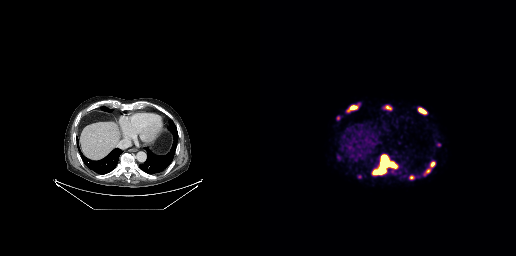
modality: PSMA PET/CT | tracer: 68Ga-PSMA | view: axial
Coordinates are pixels of the whole 516×256 image, on the PET (right) panel. (showing 9 of 11 foci) PSMA-avid tumor lesion bounding boxes (x1, y1, x2, y2): x1=372 y1=156 x2=396 y2=174 | x1=418 y1=108 x2=426 y2=113 | x1=351 y1=105 x2=357 y2=109 | x1=409 y1=175 x2=414 y2=179 | x1=431 y1=162 x2=434 y2=166. Small PSMA-avid foci (2 to 4 PET voxels across) near (center x, center y): (428, 171) | (359, 176) | (387, 107) | (347, 110).